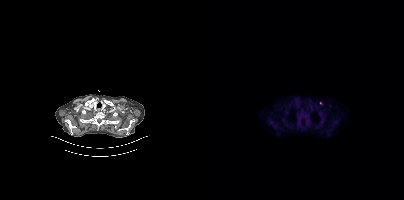
Findings: Coordinates are pixels of the whole 404×200 image, on the PET (right) panel. (showing 1 of 2 foci) Small PSMA-avid focus (2 to 4 PET voxels across) near (center x, center y): (320, 102).
- Paired axial CT (left) and PSMA PET (right), 18F-PSMA tracer
- acquired on Siemens Biograph mCT Flow 20
- slice 290 of 344